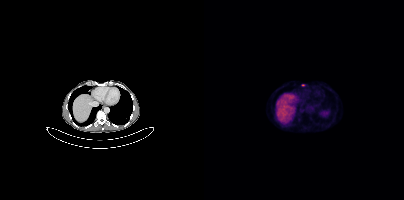
Only PSMA-avid lesion pieces thinner than 2 PET voxels on this slice (not listed).
modality: PSMA PET/CT | tracer: 68Ga-PSMA | view: axial | PET matrix: 200×200